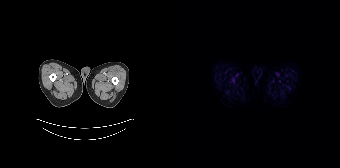
This slice has no annotated PSMA-avid lesion.